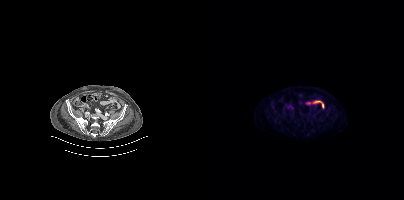
Negative for PSMA-avid disease on this slice.